modality: PSMA PET/CT | tracer: 68Ga-PSMA | view: axial | PET matrix: 256×256
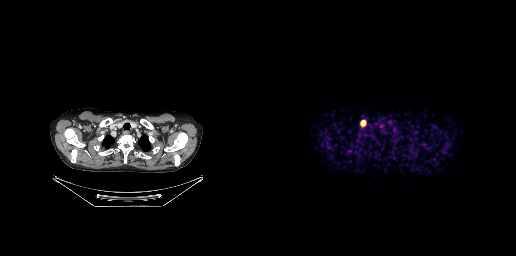
Coordinates are pixels of the whole 516×256 image, on the PET (right) panel. PSMA-avid tumor lesion bounding box (x0,y0,x1,y1): [361,121,365,125].